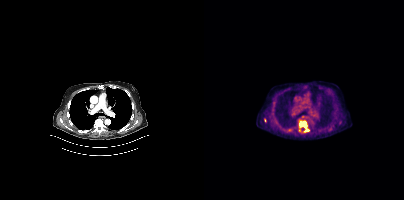
Coordinates are pixels of the whole 404×200 image, on the PET (right) panel. PSMA-avid tumor lesion bounding box (x0, y0)-(x1, y1): (300, 122)-(306, 127). Small PSMA-avid foci (2 to 4 PET voxels across) near (center x, center y): (299, 129); (265, 120); (307, 130).